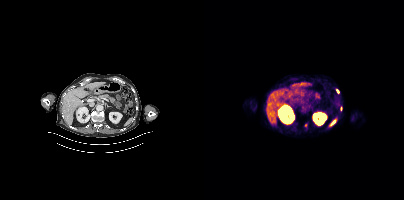
Coordinates are pixels of the whole 404×200 image, on the PET (right) panel. (showing 1 of 2 foci) PSMA-avid tumor lesion bounding box (x1, y1, x2, y2): x1=337 y1=89 x2=339 y2=93.
modality: PSMA PET/CT | tracer: 18F | view: axial